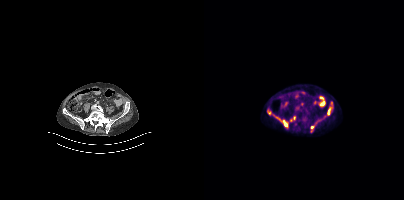
{"image_size":[404,200],"boxes_on":"pet_panel","coord_format":"x0,y0,x1,y1","lesion_bboxes":[[284,124,287,128],[328,107,330,112],[267,110,271,114],[276,117,280,119]],"modality":"PSMA PET/CT","view":"axial","tracer":"[18F]PSMA-1007"}